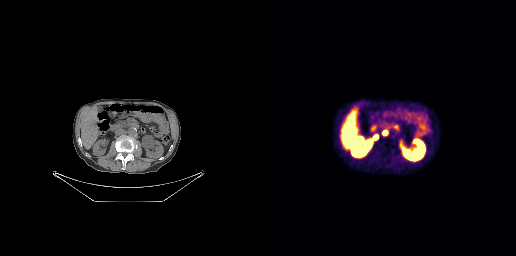
modality: PSMA PET/CT | tracer: 68Ga | view: axial
Coordinates are pixels of the whole 516×256 image, on the PET (right) panel. PSMA-avid tumor lesion bounding boxes (x0,y0,x1,y1): [383,130,387,135] [374,135,377,139].